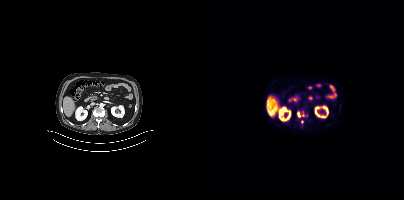
Left: CT. Right: PSMA PET, same axial level, [18F]PSMA-1007 tracer. Acquired on Siemens Biograph mCT Flow 20. Coordinates are pixels of the whole 404×200 image, on the PET (right) panel. PSMA-avid tumor lesion bounding box (x0,y0,x1,y1): [297,111,304,117]. Small PSMA-avid focus (2 to 4 PET voxels across) near (center x, center y): (302, 121).